Left: CT. Right: PSMA PET, same axial level, [18F]PSMA-1007 tracer. Slice position z = -170 mm. PET matrix 200×200, 4.1 mm in-plane voxel size.
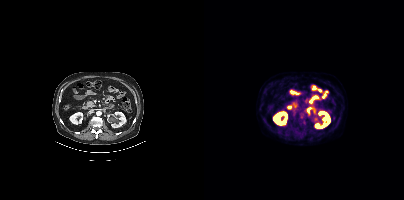
No PSMA-avid tumor lesions on this slice.